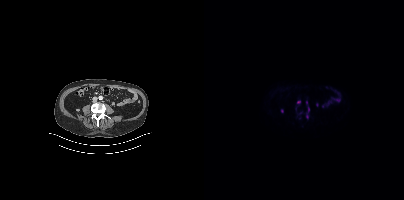
- Left: CT. Right: PSMA PET, same axial level, 18F-PSMA tracer
Findings: Coordinates are pixels of the whole 404×200 image, on the PET (right) panel. PSMA-avid tumor lesion bounding box (x0,y0,x1,y1): [306,106,309,114]. Small PSMA-avid foci (2 to 4 PET voxels across) near (center x, center y): (298, 102); (306, 103); (301, 112).